Any black rectangle here is a de-identification mask.
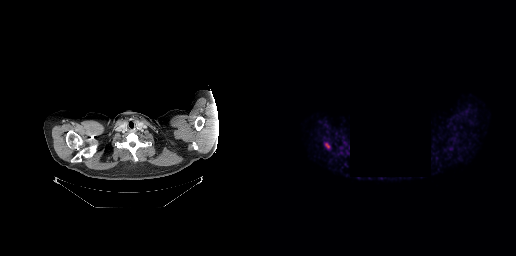
Coordinates are pixels of the whole 516×256 image, on the PET (right) panel. Small PSMA-avid focus (2 to 4 PET voxels across) near (center x, center y): (327, 145).